Left: CT. Right: PSMA PET, same axial level, 18F tracer. Slice position z = -412 mm. PET matrix 200×200, 4.1 mm in-plane voxel size.
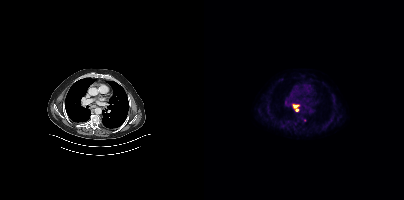
Coordinates are pixels of the whole 404×200 image, on the PET (right) panel. PSMA-avid tumor lesion bounding boxes:
| # | x0 | y0 | x1 | y1 |
|---|---|---|---|---|
| 1 | 293 | 104 | 299 | 111 |
Small PSMA-avid focus (2 to 4 PET voxels across) near (center x, center y): (304, 120).